Two-panel axial: CT | PSMA PET, [68Ga]Ga-PSMA-11 tracer. PET matrix 168×168, 4.1 mm in-plane voxel size.
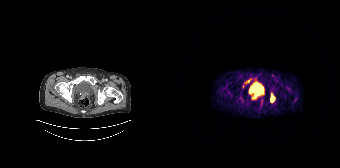
Coordinates are pixels of the whole 340×168 image, on the PET (right) panel. (showing 2 of 3 foci) PSMA-avid tumor lesion bounding boxes (x0,y0,x1,y1): [270,94,274,102] [244,79,251,83].